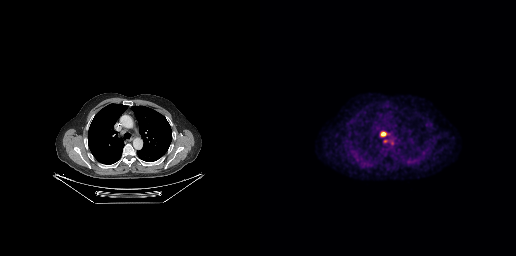
{"image_size":[516,256],"boxes_on":"pet_panel","coord_format":"x0,y0,x1,y1","lesion_bboxes":[[381,132,385,135]],"modality":"PSMA PET/CT","view":"axial","tracer":"[18F]PSMA-1007"}